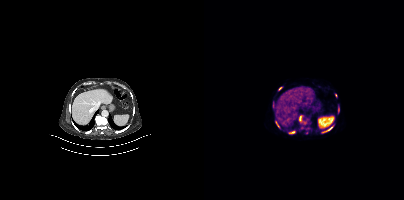
Coordinates are pixels of the whole 404×200 image, on the PET (right) panel. (showing 9 of 12 foci) PSMA-avid tumor lesion bounding boxes (x1, y1, x2, y2): x1=321 y1=127 x2=332 y2=133; x1=299 y1=115 x2=302 y2=122; x1=289 y1=131 x2=294 y2=133; x1=275 y1=121 x2=278 y2=125; x1=278 y1=87 x2=282 y2=90; x1=338 y1=107 x2=339 y2=111. Small PSMA-avid foci (2 to 4 PET voxels across) near (center x, center y): (335, 95); (273, 102); (304, 122).